modality: PSMA PET/CT | tracer: 18F | view: axial
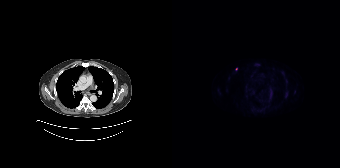
Coordinates are pixels of the whole 340×168 image, on the PET (right) panel. Small PSMA-avid focus (2 to 4 PET voxels across) near (center x, center y): (236, 69).